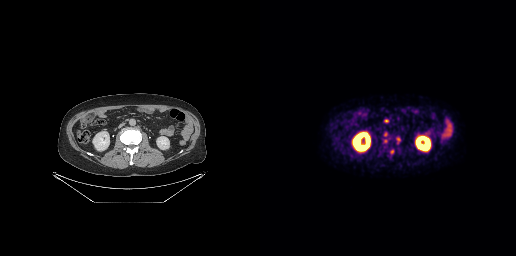
Left: CT. Right: PSMA PET, same axial level, 18F tracer. Coordinates are pixels of the whole 516×256 image, on the PET (right) panel. PSMA-avid tumor lesion bounding box (x0, y0)-(x1, y1): (384, 119)-(388, 122). Small PSMA-avid foci (2 to 4 PET voxels across) near (center x, center y): (398, 139) / (392, 151) / (385, 134) / (385, 141).